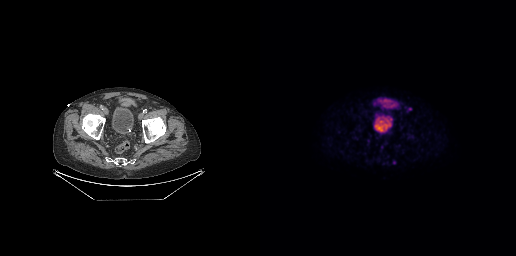
{"image_size":[516,256],"boxes_on":"pet_panel","coord_format":"x0,y0,x1,y1","psma_avid_lesions":false,"modality":"PSMA PET/CT","view":"axial","tracer":"18F"}